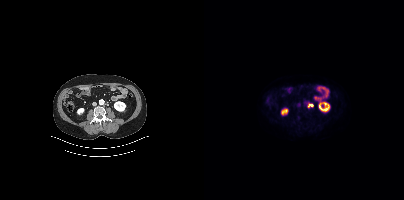
Findings: Coordinates are pixels of the whole 404×200 image, on the PET (right) panel. PSMA-avid tumor lesion bounding box (x0,y0,x1,y1): [307,103,313,107].
Technique: Two-panel axial: CT | PSMA PET, 18F-PSMA tracer. slice position z = -1351 mm.